- any black rectangle over the head is a privacy mask, not anatomy
- Two-panel axial: CT | PSMA PET, 18F tracer
- acquired on Siemens Biograph mCT Flow 20
- slice 397 of 401
- PET matrix 200×200, 4.1 mm in-plane voxel size
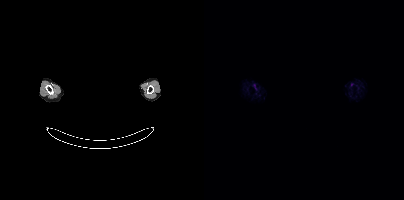
Findings: No PSMA-avid tumor lesions on this slice.